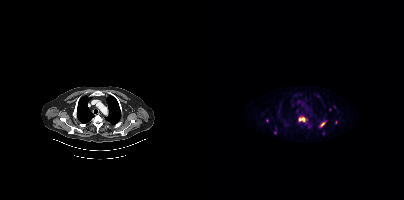
Coordinates are pixels of the whole 404×200 image, on the PET (right) panel. (showing 9 of 11 foci) PSMA-avid tumor lesion bounding boxes (x0,y0,x1,y1): [299,117,305,122], [321,121,325,126]. Small PSMA-avid foci (2 to 4 PET voxels across) near (center x, center y): (334, 106), (275, 132), (318, 96), (267, 120), (323, 133), (329, 109), (335, 122). Paired axial CT (left) and PSMA PET (right), 18F tracer. Slice position z = -894 mm.